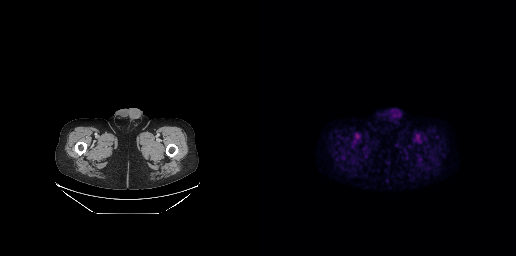
Findings: No tumor lesions annotated on this slice.
- Left: CT. Right: PSMA PET, same axial level, 18F tracer
- PET matrix 256×256, 2.7 mm in-plane voxel size